modality: PSMA PET/CT | tracer: 18F | view: axial | PET matrix: 200×200
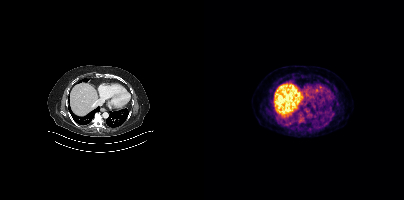
No PSMA-avid tumor lesions on this slice.